Two-panel axial: CT | PSMA PET, 18F-PSMA tracer. Acquired on Siemens Biograph mCT Flow 20. Slice 47 of 427. PET matrix 200×200, 4.1 mm in-plane voxel size.
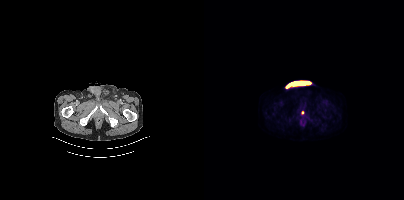
Coordinates are pixels of the whole 404×200 image, on the PET (right) panel. Small PSMA-avid focus (2 to 4 PET voxels across) near (center x, center y): (302, 112).